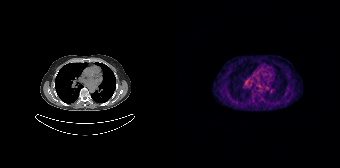
- Two-panel axial: CT | PSMA PET, [68Ga]Ga-PSMA-11 tracer
- acquired on Siemens Biograph 64-4R TruePoint
Findings: Negative for PSMA-avid disease on this slice.